- Paired axial CT (left) and PSMA PET (right), 18F-PSMA tracer
- acquired on Siemens Biograph mCT Flow 20
- PET matrix 200×200, 4.1 mm in-plane voxel size
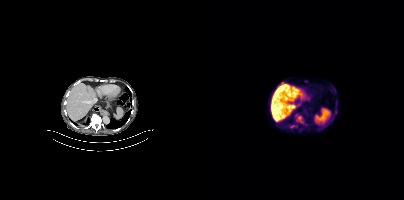
Findings: Coordinates are pixels of the whole 404×200 image, on the PET (right) panel. PSMA-avid tumor lesion bounding box (x0, y0)-(x1, y1): (296, 115)-(302, 122). Small PSMA-avid focus (2 to 4 PET voxels across) near (center x, center y): (292, 126).